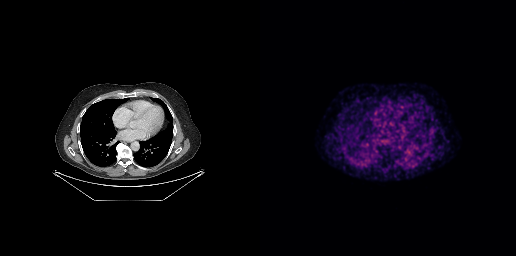
modality: PSMA PET/CT | tracer: [68Ga]Ga-PSMA-11 | view: axial
No PSMA-avid tumor lesions on this slice.